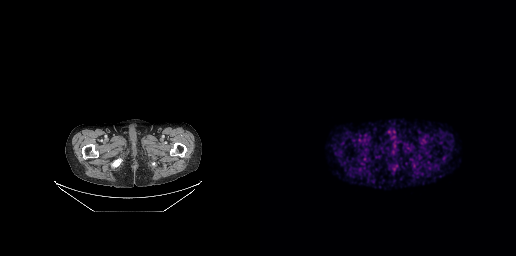
No tumor lesions annotated on this slice.